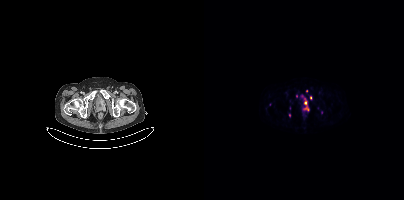
{"modality":"PSMA PET/CT","view":"axial","tracer":"68Ga","image_size":[404,200],"boxes_on":"pet_panel","coord_format":"x0,y0,x1,y1","partial":true,"lesion_bboxes":[[303,101,308,110]],"small_foci_centers":[[310,97],[289,115],[306,90],[296,95],[321,111]]}